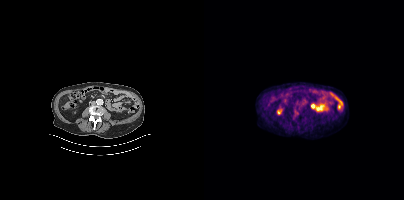
Two-panel axial: CT | PSMA PET, 18F-PSMA tracer. This slice has no annotated PSMA-avid lesion.